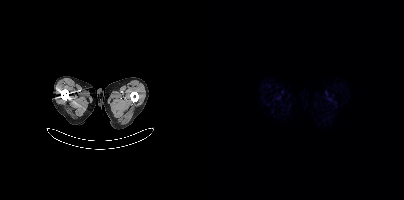
Negative for PSMA-avid disease on this slice.